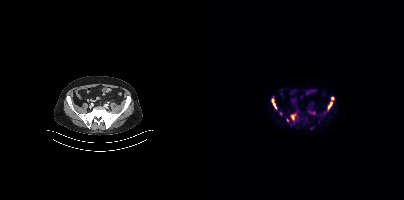
Technique: Two-panel axial: CT | PSMA PET, [18F]PSMA-1007 tracer. PET matrix 200×200, 4.1 mm in-plane voxel size.
Findings: Coordinates are pixels of the whole 404×200 image, on the PET (right) panel. PSMA-avid tumor lesion bounding boxes (x0, y0)-(x1, y1): (327, 97)-(334, 110); (271, 97)-(277, 109); (291, 112)-(298, 120); (309, 111)-(315, 114). Small PSMA-avid foci (2 to 4 PET voxels across) near (center x, center y): (280, 113); (312, 128); (287, 120).